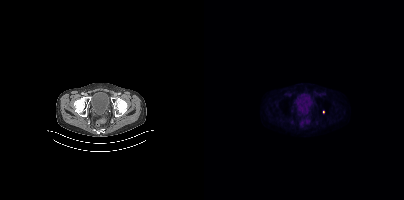
{"modality":"PSMA PET/CT","view":"axial","tracer":"18F","image_size":[404,200],"boxes_on":"pet_panel","coord_format":"x0,y0,x1,y1","lesion_bboxes":[],"small_foci_centers":[[323,111]]}